- Two-panel axial: CT | PSMA PET, [18F]PSMA-1007 tracer
- PET matrix 256×256, 2.7 mm in-plane voxel size
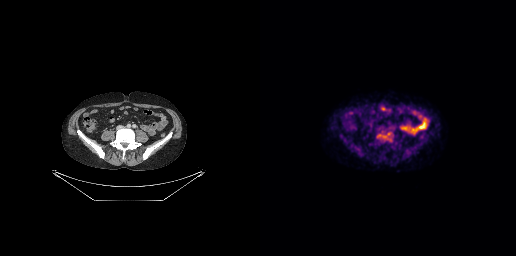
Findings: Coordinates are pixels of the whole 516×256 image, on the PET (right) panel. PSMA-avid tumor lesion bounding box (x0,y0,x1,y1): [387,132,391,135].